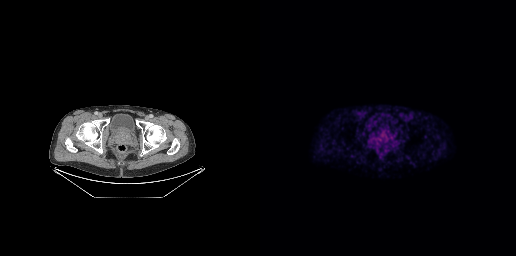
{"modality":"PSMA PET/CT","view":"axial","tracer":"[18F]PSMA-1007","image_size":[516,256],"boxes_on":"pet_panel","coord_format":"x0,y0,x1,y1","lesion_bboxes":[[375,132,388,144]]}